- Paired axial CT (left) and PSMA PET (right), 18F-PSMA tracer
- PET matrix 256×256, 2.7 mm in-plane voxel size
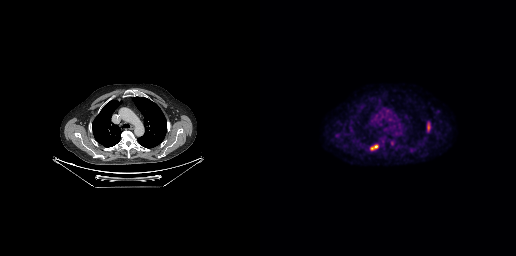
Findings: Coordinates are pixels of the whole 516×256 image, on the PET (right) panel. PSMA-avid tumor lesion bounding boxes (x1, y1, x2, y2): x1=371 y1=144 x2=378 y2=149; x1=427 y1=123 x2=430 y2=131.